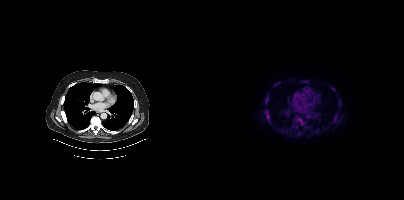
{"modality":"PSMA PET/CT","view":"axial","tracer":"[18F]PSMA-1007","image_size":[404,200],"boxes_on":"pet_panel","coord_format":"x0,y0,x1,y1","partial":true,"lesion_bboxes":[[264,109,271,123],[296,117,302,124],[265,95,269,102],[333,115,337,121],[302,80,306,83],[275,82,278,86]],"small_foci_centers":[[339,101],[333,89],[339,106],[294,126]]}